- Two-panel axial: CT | PSMA PET, 18F-PSMA tracer
- acquired on Siemens Biograph mCT Flow 20
- PET matrix 200×200, 4.1 mm in-plane voxel size
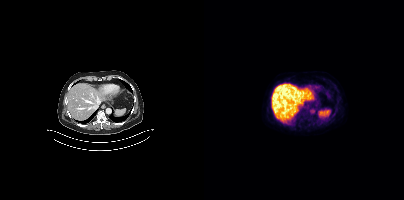
Findings: Negative for PSMA-avid disease on this slice.